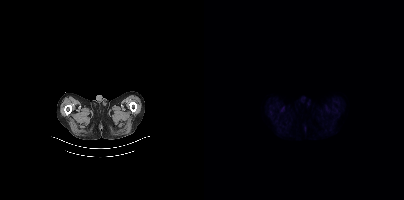
{"modality":"PSMA PET/CT","view":"axial","tracer":"18F","image_size":[404,200],"boxes_on":"pet_panel","coord_format":"x0,y0,x1,y1","psma_avid_lesions":false}